modality: PSMA PET/CT | tracer: 68Ga-PSMA | view: axial | PET matrix: 200×200
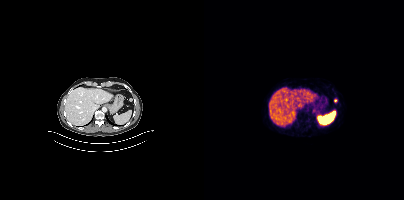
Coordinates are pixels of the whole 404×200 image, on the PET (right) panel. Small PSMA-avid focus (2 to 4 PET voxels across) near (center x, center y): (335, 100).